modality: PSMA PET/CT | tracer: [18F]PSMA-1007 | view: axial | PET matrix: 200×200
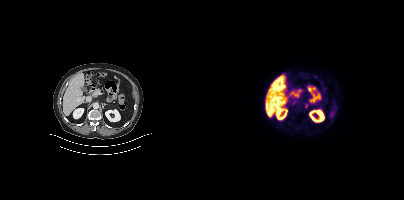
Coordinates are pixels of the whole 404×200 image, on the PET (right) panel. PSMA-avid tumor lesion bounding box (x0, y0)-(x1, y1): (305, 103)-(308, 108).